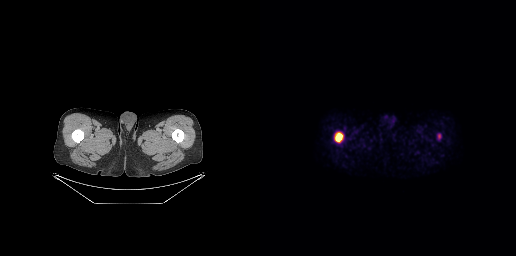
Findings: Coordinates are pixels of the whole 516×256 image, on the PET (right) panel. PSMA-avid tumor lesion bounding box (x1, y1, x2, y2): x1=334 y1=132 x2=343 y2=142.
Technique: Left: CT. Right: PSMA PET, same axial level, 18F tracer. acquired on GE Discovery 690.